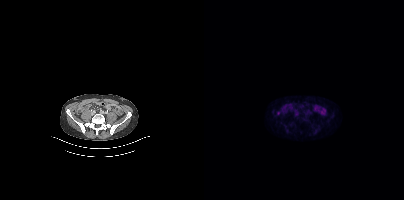
Coordinates are pixels of the whole 404×200 image, on the PET (right) panel. Small PSMA-avid focus (2 to 4 PET voxels across) near (center x, center y): (278, 113).